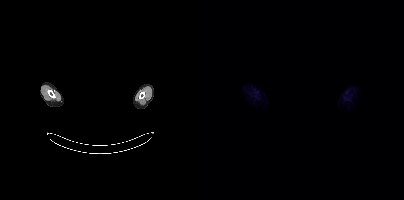
Technique: Paired axial CT (left) and PSMA PET (right), 18F-PSMA tracer. PET matrix 200×200, 4.1 mm in-plane voxel size.
Note: Face de-identified by blanking a block of the head.
Findings: Negative for PSMA-avid disease on this slice.